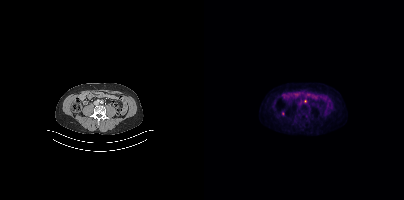
Findings: Coordinates are pixels of the whole 404×200 image, on the PET (right) panel. (showing 1 of 2 foci) Small PSMA-avid focus (2 to 4 PET voxels across) near (center x, center y): (305, 101).
Technique: Two-panel axial: CT | PSMA PET, [18F]PSMA-1007 tracer. acquired on Siemens Biograph mCT Flow 20. PET matrix 200×200, 4.1 mm in-plane voxel size.